modality: PSMA PET/CT | tracer: 18F-PSMA | view: axial | PET matrix: 200×200
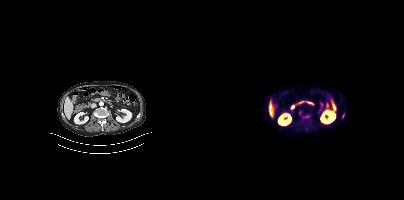
Only PSMA-avid lesion pieces thinner than 2 PET voxels on this slice (not listed).